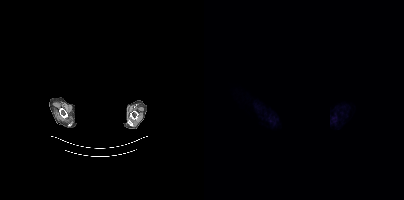
No PSMA-avid tumor lesions on this slice.
deidentification: face masked with black rectangle | modality: PSMA PET/CT | tracer: 18F-PSMA | view: axial